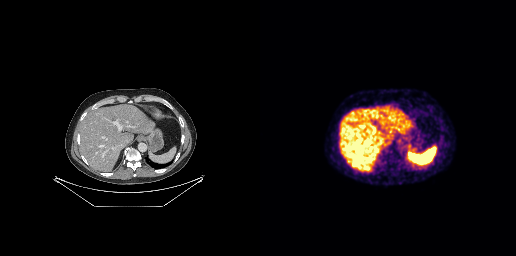
modality: PSMA PET/CT | tracer: 68Ga | view: axial | PET matrix: 256×256
No PSMA-avid tumor lesions on this slice.